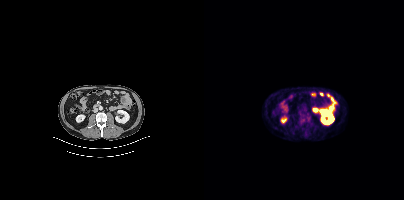
Coordinates are pixels of the whole 404×200 image, on the PET (right) panel. PSMA-avid tumor lesion bounding boxes:
| # | x0 | y0 | x1 | y1 |
|---|---|---|---|---|
| 1 | 298 | 113 | 311 | 124 |
Left: CT. Right: PSMA PET, same axial level, 18F tracer. Slice 171 of 448. PET matrix 200×200, 4.1 mm in-plane voxel size.